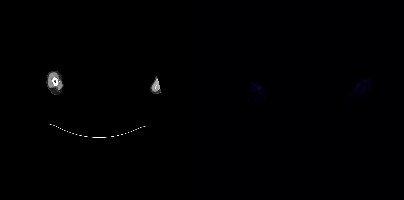
Paired axial CT (left) and PSMA PET (right), 18F-PSMA tracer. Acquired on Siemens Biograph mCT Flow 20. Slice position z = -285 mm. PET matrix 200×200, 4.1 mm in-plane voxel size. A rectangular block over the head has been blanked out for de-identification. No tumor lesions annotated on this slice.